- Two-panel axial: CT | PSMA PET, 18F-PSMA tracer
- slice position z = -1664 mm
- PET matrix 168×168, 4.1 mm in-plane voxel size
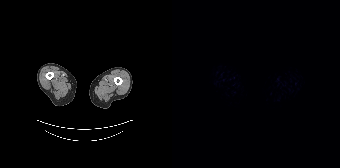
Findings: No tumor lesions annotated on this slice.